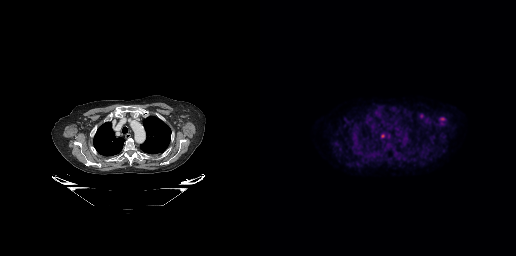
Findings: Coordinates are pixels of the whole 516×256 image, on the PET (right) panel. (showing 2 of 3 foci) Small PSMA-avid foci (2 to 4 PET voxels across) near (center x, center y): (382, 135) (442, 118).
- Two-panel axial: CT | PSMA PET, [18F]PSMA-1007 tracer
- acquired on GE Discovery 690
- slice 247 of 299
- PET matrix 256×256, 2.7 mm in-plane voxel size